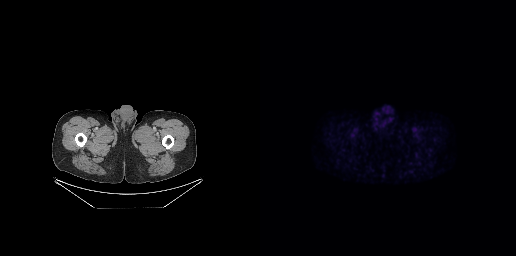
This slice has no annotated PSMA-avid lesion. Left: CT. Right: PSMA PET, same axial level, 18F-PSMA tracer. Acquired on GE Discovery 690. PET matrix 256×256, 2.7 mm in-plane voxel size.